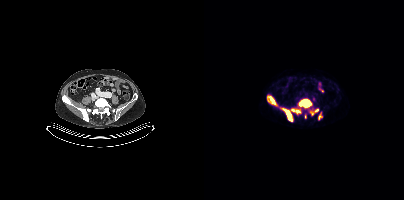
modality: PSMA PET/CT | tracer: [18F]PSMA-1007 | view: axial | PET matrix: 200×200
Coordinates are pixels of the whole 404×200 image, on the PET (right) panel. PSMA-avid tumor lesion bounding boxes (x0, y0)-(x1, y1): (299, 99)-(311, 107) / (282, 108)-(292, 121) / (269, 96)-(275, 104) / (296, 110)-(300, 112) / (310, 111)-(313, 115) / (319, 115)-(320, 119). Small PSMA-avid foci (2 to 4 PET voxels across) near (center x, center y): (316, 110) / (293, 110) / (305, 116).